- Two-panel axial: CT | PSMA PET, [68Ga]Ga-PSMA-11 tracer
- acquired on Siemens Biograph 64-4R TruePoint
- PET matrix 168×168, 4.1 mm in-plane voxel size
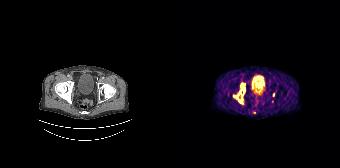
Findings: Coordinates are pixels of the whole 340×168 image, on the PET (right) panel. (showing 3 of 6 foci) PSMA-avid tumor lesion bounding box (x0,y0,x1,y1): [241,83,244,92]. Small PSMA-avid foci (2 to 4 PET voxels across) near (center x, center y): (273, 94); (240, 101).